Technique: Two-panel axial: CT | PSMA PET, 68Ga-PSMA tracer. acquired on Siemens Biograph mCT Flow 20. PET matrix 200×200, 4.1 mm in-plane voxel size.
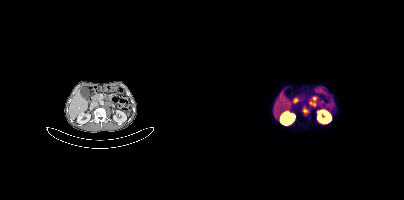
Findings: Coordinates are pixels of the whole 404×200 image, on the PET (right) panel. PSMA-avid tumor lesion bounding boxes (x0,y0,x1,y1): [309,96,316,106], [303,107,308,115].